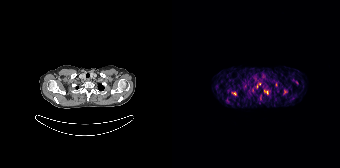
Findings: Coordinates are pixels of the whole 340×168 image, on the PET (right) panel. (showing 4 of 7 foci) PSMA-avid tumor lesion bounding boxes (x0,y0,x1,y1): [264,90,268,93], [232,92,236,95]. Small PSMA-avid foci (2 to 4 PET voxels across) near (center x, center y): (285, 91), (259, 83).
- Left: CT. Right: PSMA PET, same axial level, 68Ga tracer